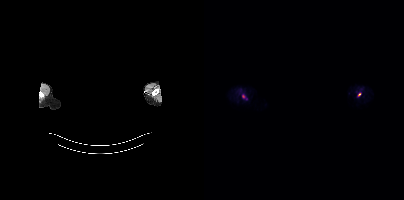
Technique: Two-panel axial: CT | PSMA PET, 18F tracer. PET matrix 200×200, 4.1 mm in-plane voxel size.
Note: A rectangular block over the head has been blanked out for de-identification.
Findings: Coordinates are pixels of the whole 404×200 image, on the PET (right) panel. (showing 1 of 2 foci) Small PSMA-avid focus (2 to 4 PET voxels across) near (center x, center y): (359, 94).